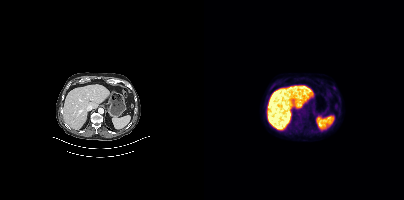
- Left: CT. Right: PSMA PET, same axial level, 18F tracer
Findings: This slice has no annotated PSMA-avid lesion.